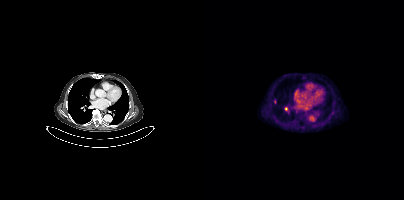
modality: PSMA PET/CT | tracer: 18F-PSMA | view: axial | PET matrix: 200×200
Coordinates are pixels of the whole 404×200 image, on the PET (right) panel. Small PSMA-avid foci (2 to 4 PET voxels across) near (center x, center y): (275, 101) | (285, 108).